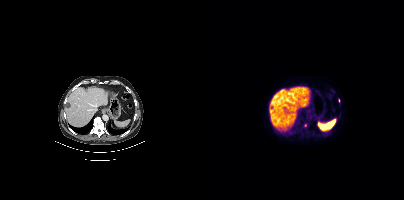
Coordinates are pixels of the whole 404×200 image, on the PET (right) panel. (showing 1 of 2 foci) Small PSMA-avid focus (2 to 4 PET voxels across) near (center x, center y): (305, 125).